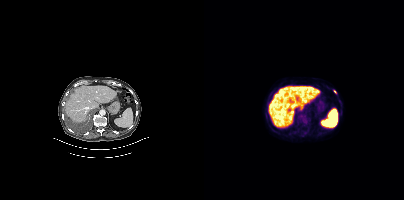
Technique: Two-panel axial: CT | PSMA PET, [18F]PSMA-1007 tracer.
Findings: Coordinates are pixels of the whole 404×200 image, on the PET (right) panel. Small PSMA-avid focus (2 to 4 PET voxels across) near (center x, center y): (334, 91).